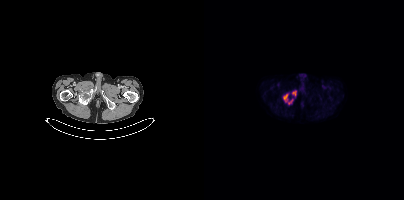
- Left: CT. Right: PSMA PET, same axial level, 18F tracer
Findings: Coordinates are pixels of the whole 404×200 image, on the PET (right) panel. PSMA-avid tumor lesion bounding boxes (x0,y0,x1,y1): [283,94,292,104], [292,91,296,95].